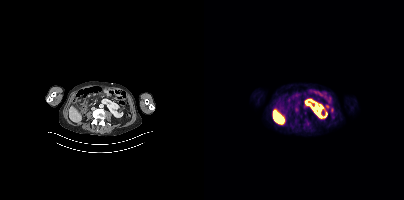
{"modality":"PSMA PET/CT","view":"axial","tracer":"18F","image_size":[404,200],"boxes_on":"pet_panel","coord_format":"x0,y0,x1,y1","partial":true,"lesion_bboxes":[]}